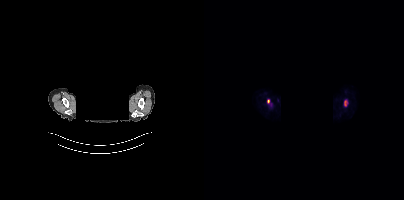
{"modality":"PSMA PET/CT","view":"axial","tracer":"[18F]PSMA-1007","image_size":[404,200],"boxes_on":"pet_panel","coord_format":"x0,y0,x1,y1","lesion_bboxes":[[344,100,347,106],[267,99,269,103]],"redaction":"facial region redacted"}